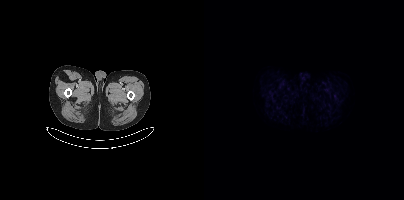
modality: PSMA PET/CT | tracer: [18F]PSMA-1007 | view: axial
No PSMA-avid tumor lesions on this slice.